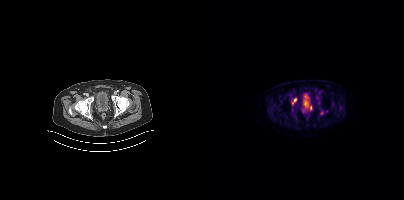
Coordinates are pixels of the whole 404×200 image, on the PET (right) panel. (showing 3 of 4 foci) PSMA-avid tumor lesion bounding boxes (x0, y0)-(x1, y1): (303, 103)-(308, 111); (292, 98)-(296, 104). Small PSMA-avid focus (2 to 4 PET voxels across) near (center x, center y): (310, 107).
modality: PSMA PET/CT | tracer: 18F | view: axial | PET matrix: 200×200